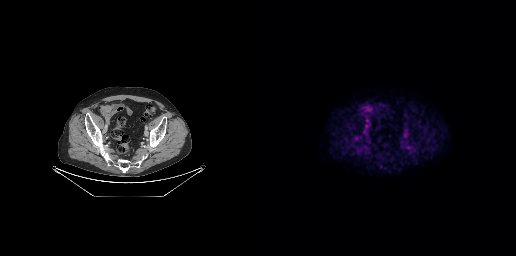
No tumor lesions annotated on this slice.